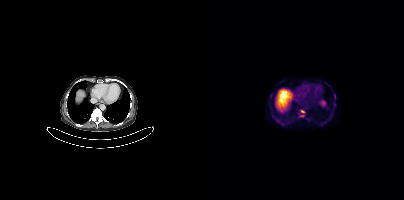
Findings: Coordinates are pixels of the whole 404×200 image, on the PET (right) panel. PSMA-avid tumor lesion bounding box (x0, y0)-(x1, y1): (300, 110)-(305, 112). Small PSMA-avid foci (2 to 4 PET voxels across) near (center x, center y): (301, 115); (277, 121).
- Paired axial CT (left) and PSMA PET (right), 18F-PSMA tracer
- slice position z = -464 mm
- PET matrix 200×200, 4.1 mm in-plane voxel size